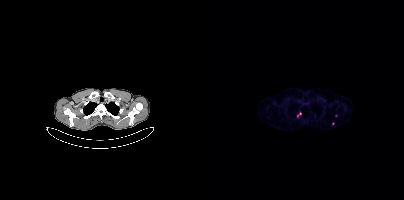
Coordinates are pixels of the whole 404×200 image, on the PET (right) panel. (showing 2 of 3 foci) PSMA-avid tumor lesion bounding box (x0,y0,x1,y1): [297,112,301,117]. Small PSMA-avid focus (2 to 4 PET voxels across) near (center x, center y): (333, 123).
modality: PSMA PET/CT | tracer: 68Ga-PSMA | view: axial | PET matrix: 200×200